Two-panel axial: CT | PSMA PET, 18F tracer. Acquired on Siemens Biograph mCT Flow 20. PET matrix 200×200, 4.1 mm in-plane voxel size.
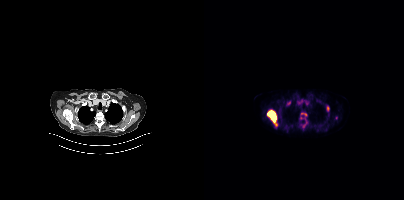
Coordinates are pixels of the whole 404×200 image, on the PET (right) panel. PSMA-avid tumor lesion bounding boxes (partial; 4 more foci not listed):
| # | x0 | y0 | x1 | y1 |
|---|---|---|---|---|
| 1 | 267 | 110 | 278 | 127 |
| 2 | 327 | 106 | 329 | 110 |
| 3 | 301 | 113 | 306 | 115 |
| 4 | 303 | 122 | 307 | 127 |